Technique: Two-panel axial: CT | PSMA PET, 68Ga-PSMA tracer. slice 30 of 393. PET matrix 200×200, 4.1 mm in-plane voxel size.
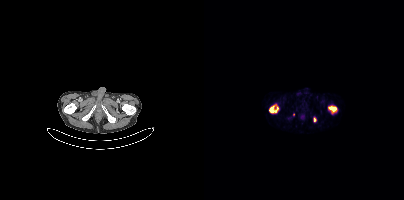
Findings: Coordinates are pixels of the whole 404×200 image, on the PET (right) panel. PSMA-avid tumor lesion bounding boxes (x0,y0,x1,y1): [328,106,336,112], [270,106,273,112], [275,107,278,111]. Small PSMA-avid foci (2 to 4 PET voxels across) near (center x, center y): (315, 119), (293, 114).